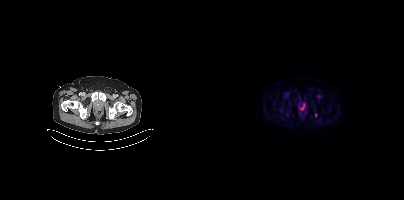
Coordinates are pixels of the whole 404×200 image, on the PET (right) panel. Small PSMA-avid focus (2 to 4 PET voxels across) near (center x, center y): (315, 115).